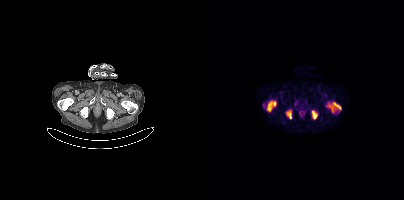
Left: CT. Right: PSMA PET, same axial level, 18F-PSMA tracer. Acquired on Siemens Biograph mCT Flow 20.
Coordinates are pixels of the whole 404×200 image, on the PET (right) panel. PSMA-avid tumor lesion bounding boxes:
| # | x0 | y0 | x1 | y1 |
|---|---|---|---|---|
| 1 | 327 | 102 | 341 | 112 |
| 2 | 267 | 101 | 275 | 110 |
| 3 | 286 | 110 | 291 | 118 |
| 4 | 312 | 110 | 317 | 119 |